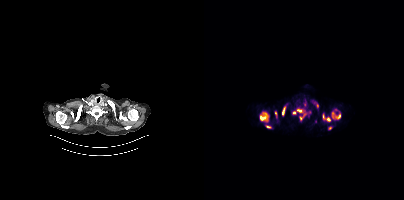
Coordinates are pixels of the whole 404×200 image, on the PET (right) panel. (showing 10 of 11 foci) PSMA-avid tumor lesion bounding boxes (x1, y1, x2, y2): x1=332 y1=108 x2=340 y2=119 / x1=293 y1=109 x2=307 y2=116 / x1=260 y1=113 x2=268 y2=120 / x1=323 y1=116 x2=330 y2=121 / x1=282 y1=106 x2=285 y2=114 / x1=266 y1=125 x2=271 y2=128 / x1=313 y1=101 x2=318 y2=107 / x1=275 y1=111 x2=276 y2=115. Small PSMA-avid foci (2 to 4 PET voxels across) near (center x, center y): (329, 127) / (301, 119).